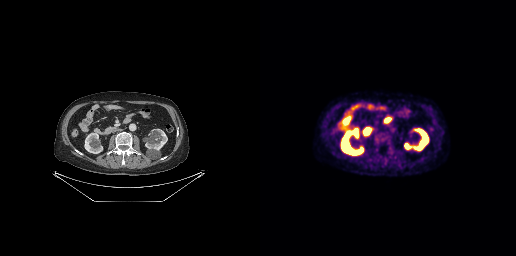
modality: PSMA PET/CT | tracer: 18F | view: axial | PET matrix: 256×256
This slice has no annotated PSMA-avid lesion.